Paired axial CT (left) and PSMA PET (right), 68Ga tracer. Acquired on GE Discovery 690. Slice position z = -743 mm. PET matrix 256×256, 2.7 mm in-plane voxel size.
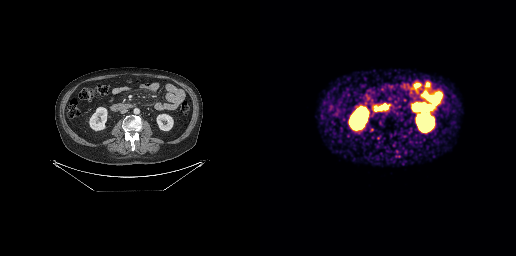
No tumor lesions annotated on this slice.